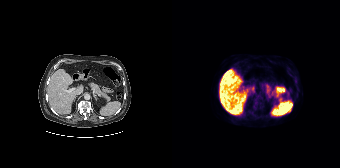
Findings: Negative for PSMA-avid disease on this slice.
- Paired axial CT (left) and PSMA PET (right), 18F-PSMA tracer
- acquired on Siemens Biograph 64-4R TruePoint
- slice position z = -956 mm